Two-panel axial: CT | PSMA PET, 18F-PSMA tracer. Acquired on Siemens Biograph mCT Flow 20. Slice 34 of 423. PET matrix 200×200, 4.1 mm in-plane voxel size.
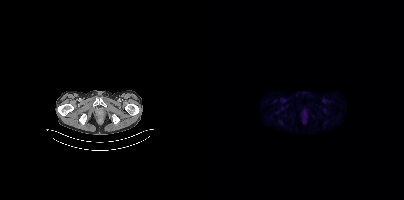
Coordinates are pixels of the whole 404×200 image, on the PET (right) panel. Small PSMA-avid focus (2 to 4 PET voxels across) near (center x, center y): (304, 121).